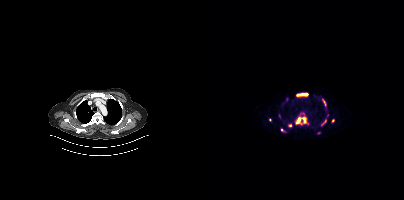
Coordinates are pixels of the whole 404×200 image, on the PET (right) panel. PSMA-avid tumor lesion bounding boxes (x1, y1, x2, y2): x1=295 y1=117 x2=308 y2=124; x1=297 y1=93 x2=307 y2=96; x1=321 y1=119 x2=326 y2=124. Small PSMA-avid foci (2 to 4 PET voxels across) near (center x, center y): (289, 125); (323, 100); (325, 104); (279, 115); (282, 130); (269, 119); (332, 120); (327, 115); (318, 132).